Technique: Left: CT. Right: PSMA PET, same axial level, 68Ga tracer.
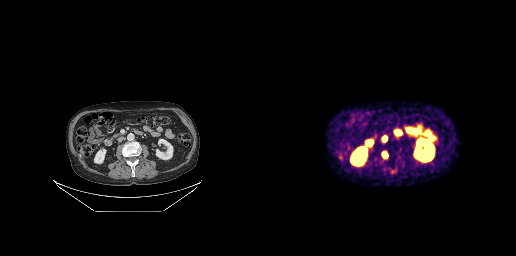
Findings: Coordinates are pixels of the whole 516×256 image, on the PET (right) panel. (showing 3 of 4 foci) PSMA-avid tumor lesion bounding boxes (x1, y1, x2, y2): x1=382 y1=152 x2=387 y2=158 / x1=383 y1=137 x2=386 y2=141. Small PSMA-avid focus (2 to 4 PET voxels across) near (center x, center y): (397, 165).